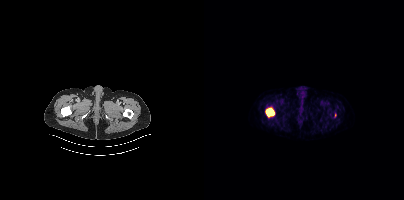
Coordinates are pixels of the whole 404×200 image, on the PET (right) panel. PSMA-avid tumor lesion bounding box (x0, y0)-(x1, y1): (266, 108)-(274, 116).